Technique: Left: CT. Right: PSMA PET, same axial level, 18F tracer. slice 155 of 421. PET matrix 200×200, 4.1 mm in-plane voxel size.
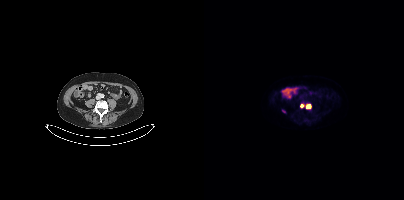
Findings: Coordinates are pixels of the whole 404×200 image, on the PET (right) panel. PSMA-avid tumor lesion bounding box (x0,y0,x1,y1): [306,104,311,108]. Small PSMA-avid focus (2 to 4 PET voxels across) near (center x, center y): (302, 105).